Two-panel axial: CT | PSMA PET, 18F-PSMA tracer. Acquired on Siemens Biograph mCT Flow 20. Slice 69 of 395.
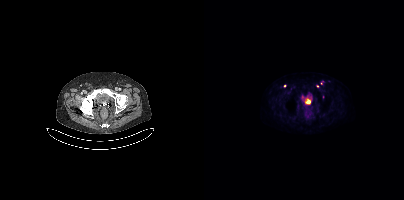
Coordinates are pixels of the whole 404×200 image, on the PET (right) panel. (showing 1 of 4 foci) Small PSMA-avid focus (2 to 4 PET voxels across) near (center x, center y): (284, 85).